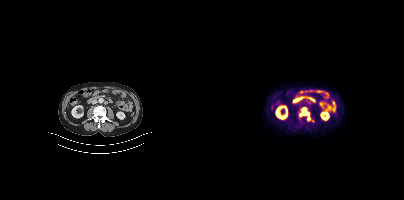
- Left: CT. Right: PSMA PET, same axial level, 18F-PSMA tracer
- slice position z = -657 mm
Findings: Coordinates are pixels of the whole 404×200 image, on the PET (right) panel. PSMA-avid tumor lesion bounding box (x1, y1, x2, y2): x1=299 y1=107 x2=310 y2=120.